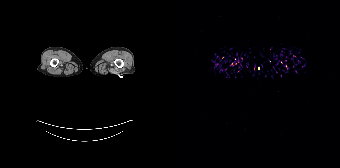
This slice has no annotated PSMA-avid lesion.
modality: PSMA PET/CT | tracer: 68Ga | view: axial